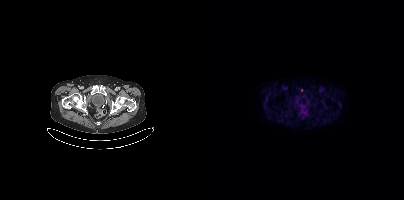
modality: PSMA PET/CT | tracer: [18F]PSMA-1007 | view: axial
Only PSMA-avid lesion pieces thinner than 2 PET voxels on this slice (not listed).